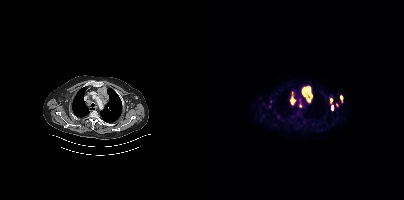
Findings: Coordinates are pixels of the whole 404×200 image, on the PET (right) panel. PSMA-avid tumor lesion bounding boxes (x1, y1, x2, y2): x1=301 y1=86 x2=312 y2=102 | x1=290 y1=92 x2=295 y2=104 | x1=340 y1=95 x2=343 y2=99 | x1=331 y1=105 x2=333 y2=110 | x1=330 y1=98 x2=332 y2=102. Small PSMA-avid foci (2 to 4 PET voxels across) near (center x, center y): (300, 105) | (337, 105) | (270, 101) | (269, 106).
- Two-panel axial: CT | PSMA PET, 18F-PSMA tracer